Two-panel axial: CT | PSMA PET, [18F]PSMA-1007 tracer. Acquired on Siemens Biograph mCT Flow 20.
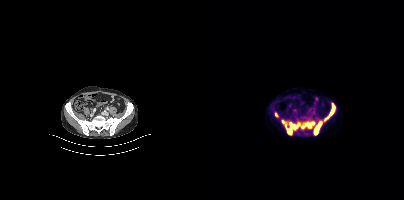
Coordinates are pixels of the whole 404×200 image, on the PET (right) panel. PSMA-avid tumor lesion bounding boxes:
| # | x0 | y0 | x1 | y1 |
|---|---|---|---|---|
| 1 | 282 | 103 | 335 | 135 |
Small PSMA-avid focus (2 to 4 PET voxels across) near (center x, center y): (276, 114).